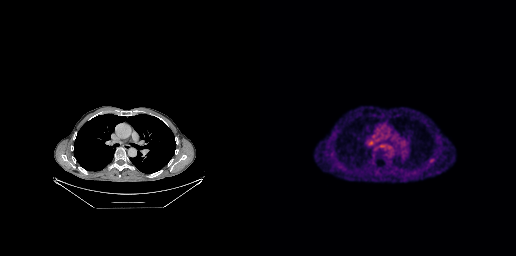
Left: CT. Right: PSMA PET, same axial level, 18F-PSMA tracer. Slice 214 of 299. Coordinates are pixels of the whole 516×256 image, on the PET (right) panel. PSMA-avid tumor lesion bounding box (x1, y1, x2, y2): x1=429 y1=158 x2=433 y2=162.